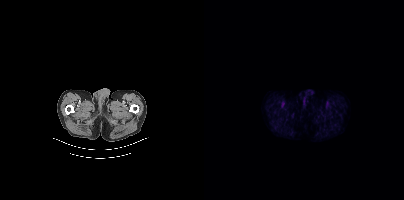
No PSMA-avid tumor lesions on this slice.